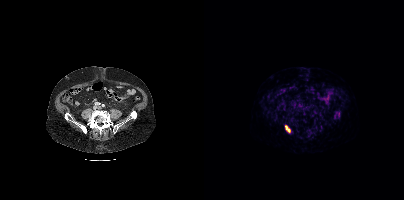
Coordinates are pixels of the whole 404×200 image, on the PET (right) panel. PSMA-avid tumor lesion bounding box (x0, y0)-(x1, y1): (285, 125)-(290, 132).